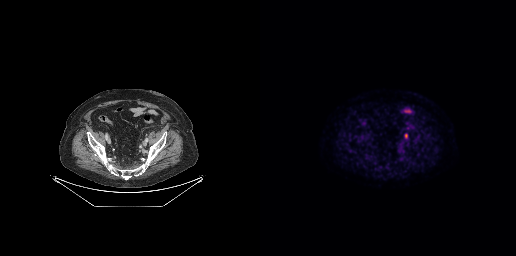
{"modality":"PSMA PET/CT","view":"axial","tracer":"18F","image_size":[516,256],"boxes_on":"pet_panel","coord_format":"x0,y0,x1,y1","lesion_bboxes":[[405,134,407,138]]}